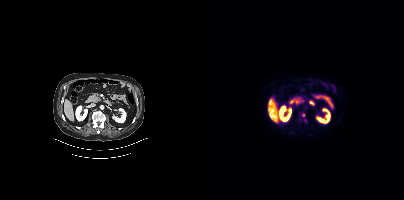
{"modality":"PSMA PET/CT","view":"axial","tracer":"18F","image_size":[404,200],"boxes_on":"pet_panel","coord_format":"x0,y0,x1,y1","lesion_bboxes":[],"small_foci_centers":[[303,114]]}